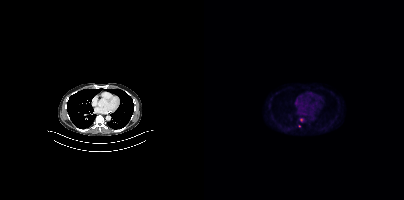
Findings: Coordinates are pixels of the whole 404×200 image, on the PET (right) panel. Small PSMA-avid foci (2 to 4 PET voxels across) near (center x, center y): (301, 119); (299, 125).
Technique: Paired axial CT (left) and PSMA PET (right), 18F-PSMA tracer. PET matrix 200×200, 4.1 mm in-plane voxel size.